- Two-panel axial: CT | PSMA PET, 18F-PSMA tracer
- acquired on Siemens Biograph mCT Flow 20
- PET matrix 200×200, 4.1 mm in-plane voxel size
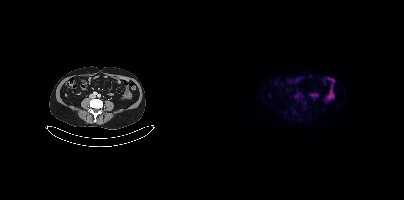
Findings: No PSMA-avid tumor lesions on this slice.